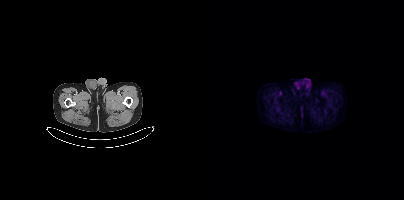
- Two-panel axial: CT | PSMA PET, 18F tracer
- slice position z = -641 mm
- PET matrix 200×200, 4.1 mm in-plane voxel size
Findings: No PSMA-avid tumor lesions on this slice.